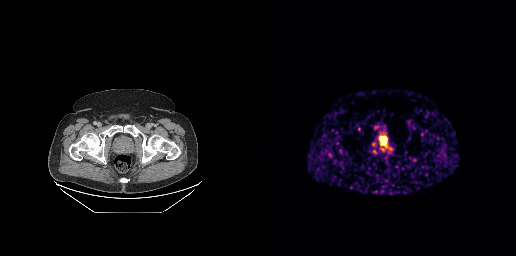
modality: PSMA PET/CT | tracer: [68Ga]Ga-PSMA-11 | view: axial
Coordinates are pixels of the whole 516×256 image, on the PET (right) panel. PSMA-avid tumor lesion bounding boxes (x0,y0,x1,y1): [381,138,385,143], [381,146,387,151].